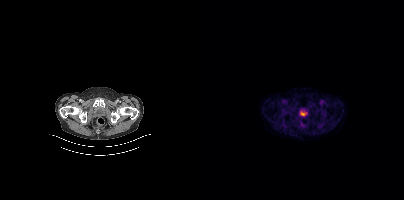
- Two-panel axial: CT | PSMA PET, [18F]PSMA-1007 tracer
- acquired on Siemens Biograph mCT Flow 20
- PET matrix 200×200, 4.1 mm in-plane voxel size
Findings: Negative for PSMA-avid disease on this slice.